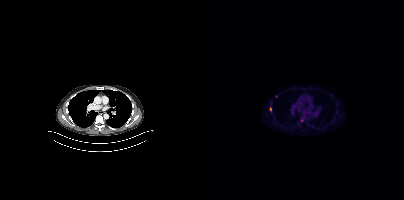
Coordinates are pixels of the whole 404×200 image, on the PET (right) panel. PSMA-avid tumor lesion bounding box (x1, y1, x2, y2): x1=301 y1=117 x2=304 y2=121. Small PSMA-avid foci (2 to 4 PET voxels across) near (center x, center y): (270, 109); (276, 96).